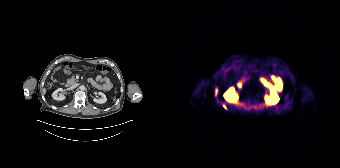
Technique: Two-panel axial: CT | PSMA PET, 68Ga-PSMA tracer. acquired on Siemens Biograph 64-4R TruePoint. slice 107 of 195. PET matrix 168×168, 4.1 mm in-plane voxel size.
Findings: Coordinates are pixels of the whole 340×168 image, on the PET (right) panel. Small PSMA-avid focus (2 to 4 PET voxels across) near (center x, center y): (224, 106).